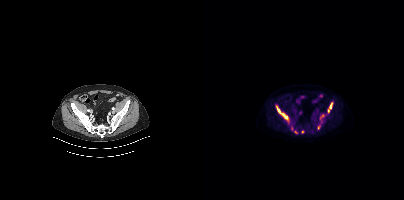
Coordinates are pixels of the whole 404×200 image, on the PET (right) panel. (showing 6 of 7 foci) PSMA-avid tumor lesion bounding boxes (x0, y0)-(x1, y1): (276, 106)-(288, 119) / (328, 103)-(332, 112) / (291, 126)-(293, 130). Small PSMA-avid foci (2 to 4 PET voxels across) near (center x, center y): (295, 131) / (319, 127) / (302, 132).
modality: PSMA PET/CT | tracer: 18F-PSMA | view: axial | PET matrix: 200×200